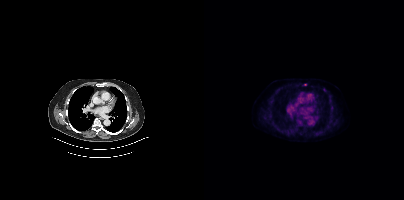
Two-panel axial: CT | PSMA PET, 18F-PSMA tracer. Slice 251 of 381. Coordinates are pixels of the whole 404×200 image, on the PET (right) panel. Small PSMA-avid focus (2 to 4 PET voxels across) near (center x, center y): (305, 84).